- Paired axial CT (left) and PSMA PET (right), [68Ga]Ga-PSMA-11 tracer
- slice position z = -428 mm
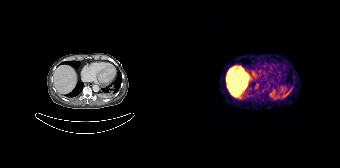
Findings: Coordinates are pixels of the whole 340×168 image, on the PET (right) panel. PSMA-avid tumor lesion bounding box (x1, y1, x2, y2): x1=255 y1=84 x2=258 y2=88.